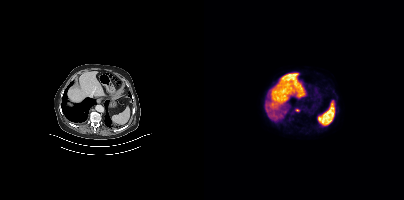
Coordinates are pixels of the whole 404×200 image, on the PET (right) panel. Small PSMA-avid focus (2 to 4 PET voxels across) near (center x, center y): (297, 109).